modality: PSMA PET/CT | tracer: [68Ga]Ga-PSMA-11 | view: axial
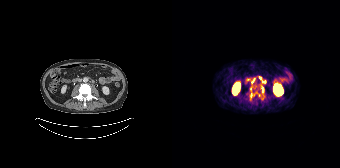
Coordinates are pixels of the whole 340×168 image, on the PET (right) panel. (showing 5 of 7 foci) PSMA-avid tumor lesion bounding box (x1, y1, x2, y2): x1=249 y1=87 x2=255 y2=100. Small PSMA-avid foci (2 to 4 PET voxels across) near (center x, center y): (263, 81); (260, 78); (259, 95); (262, 87).